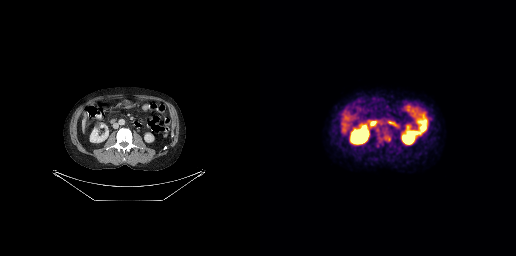
Coordinates are pixels of the whole 516×256 image, on the PET (right) panel. (showing 1 of 2 foci) Small PSMA-avid focus (2 to 4 PET voxels across) near (center x, center y): (389, 139). Two-panel axial: CT | PSMA PET, 18F tracer. Acquired on GE Discovery 690. Slice position z = -511 mm.